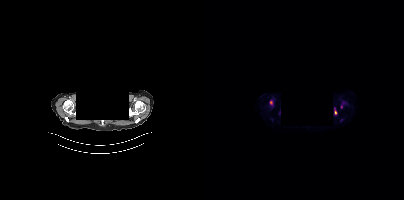
Technique: Left: CT. Right: PSMA PET, same axial level, 18F tracer. slice position z = -942 mm.
Note: Face de-identified by blanking a block of the head.
Findings: Coordinates are pixels of the whole 404×200 image, on the PET (right) panel. (showing 2 of 4 foci) PSMA-avid tumor lesion bounding box (x1, y1, x2, y2): x1=334 y1=108 x2=336 y2=114. Small PSMA-avid focus (2 to 4 PET voxels across) near (center x, center y): (271, 102).